Paired axial CT (left) and PSMA PET (right), [18F]PSMA-1007 tracer. Acquired on Siemens Biograph mCT Flow 20.
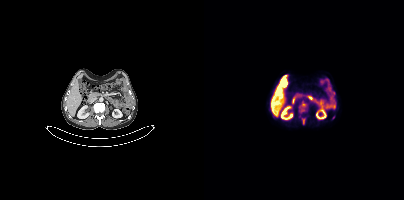
Coordinates are pixels of the whole 404×200 image, on the PET (right) panel. PSMA-avid tumor lesion bounding boxes:
| # | x0 | y0 | x1 | y1 |
|---|---|---|---|---|
| 1 | 299 | 102 | 306 | 112 |